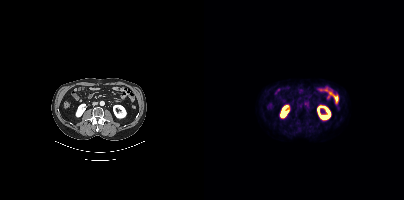
Paired axial CT (left) and PSMA PET (right), [18F]PSMA-1007 tracer. Slice 180 of 438. No tumor lesions annotated on this slice.